modality: PSMA PET/CT | tracer: [18F]PSMA-1007 | view: axial | PET matrix: 200×200
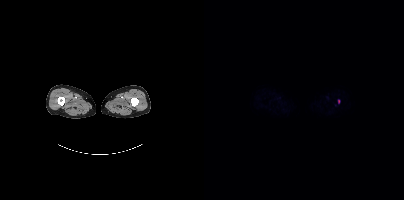
Coordinates are pixels of the whole 404×200 image, on the PET (right) panel. Small PSMA-avid focus (2 to 4 PET voxels across) near (center x, center y): (338, 101).